Paired axial CT (left) and PSMA PET (right), 18F-PSMA tracer. Slice 293 of 417.
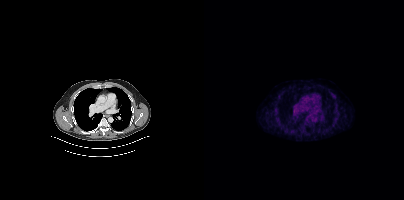
No PSMA-avid tumor lesions on this slice.